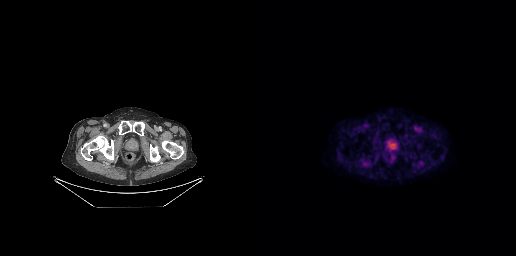
{"image_size":[516,256],"boxes_on":"pet_panel","coord_format":"x0,y0,x1,y1","psma_avid_lesions":false,"modality":"PSMA PET/CT","view":"axial","tracer":"[18F]PSMA-1007"}